Paired axial CT (left) and PSMA PET (right), [18F]PSMA-1007 tracer. Slice 132 of 373. PET matrix 200×200, 4.1 mm in-plane voxel size.
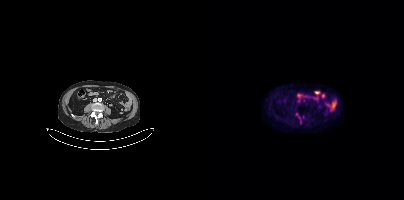
Only PSMA-avid lesion pieces thinner than 2 PET voxels on this slice (not listed).